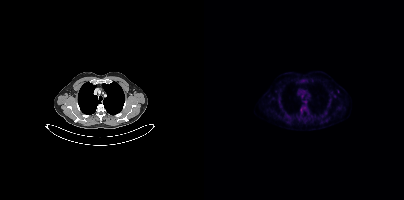
{"image_size":[404,200],"boxes_on":"pet_panel","coord_format":"x0,y0,x1,y1","psma_avid_lesions":false,"modality":"PSMA PET/CT","view":"axial","tracer":"18F-PSMA"}